- Left: CT. Right: PSMA PET, same axial level, [18F]PSMA-1007 tracer
- slice position z = -1382 mm
- PET matrix 200×200, 4.1 mm in-plane voxel size
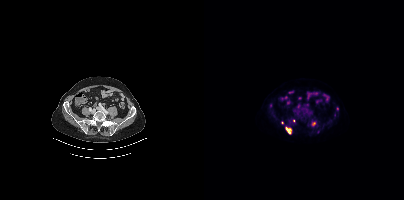
Findings: Coordinates are pixels of the whole 404×200 image, on the PET (right) panel. (showing 3 of 5 foci) PSMA-avid tumor lesion bounding box (x0, y0)-(x1, y1): (286, 127)-(291, 133). Small PSMA-avid foci (2 to 4 PET voxels across) near (center x, center y): (313, 123); (337, 108).